modality: PSMA PET/CT | tracer: 18F-PSMA | view: axial
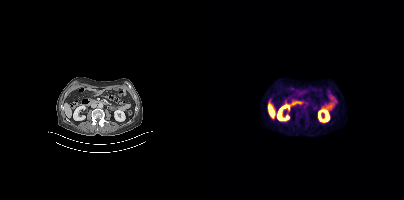
No PSMA-avid tumor lesions on this slice.